Two-panel axial: CT | PSMA PET, 18F-PSMA tracer.
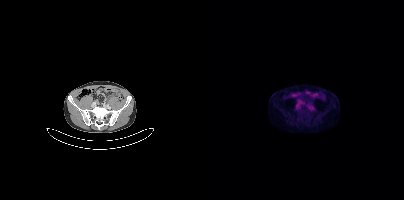
Coordinates are pixels of the whole 404×200 image, on the PET (right) panel. Small PSMA-avid focus (2 to 4 PET voxels across) near (center x, center y): (311, 107).